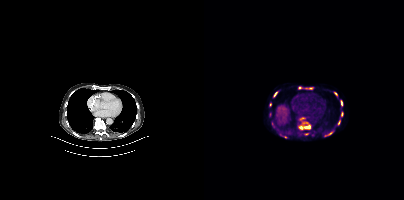
Technique: Paired axial CT (left) and PSMA PET (right), [18F]PSMA-1007 tracer. PET matrix 200×200, 4.1 mm in-plane voxel size.
Findings: Coordinates are pixels of the whole 404×200 image, on the PET (right) panel. (showing 10 of 12 foci) PSMA-avid tumor lesion bounding boxes (x0, y0)-(x1, y1): (298, 122)-(310, 129); (273, 91)-(278, 97); (340, 100)-(343, 106); (341, 111)-(343, 116); (337, 119)-(340, 125); (325, 132)-(332, 136); (334, 92)-(337, 96). Small PSMA-avid foci (2 to 4 PET voxels across) near (center x, center y): (306, 133); (302, 86); (270, 104).